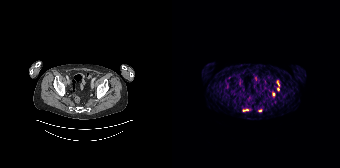
Paired axial CT (left) and PSMA PET (right), 68Ga-PSMA tracer. Slice position z = -1220 mm.
Coordinates are pixels of the whole 340×168 image, on the PET (right) panel. PSMA-avid tumor lesion bounding boxes:
| # | x0 | y0 | x1 | y1 |
|---|---|---|---|---|
| 1 | 243 | 109 | 248 | 111 |
Small PSMA-avid foci (2 to 4 PET voxels across) near (center x, center y): (273, 94); (278, 89); (260, 109); (278, 84).